- a rectangle over the head was blacked out to remove identifiable facial features
- Left: CT. Right: PSMA PET, same axial level, [18F]PSMA-1007 tracer
- acquired on Siemens Biograph mCT Flow 20
- slice position z = -316 mm
- PET matrix 200×200, 4.1 mm in-plane voxel size
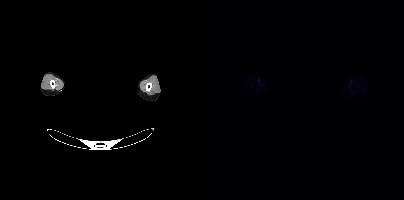
Findings: Negative for PSMA-avid disease on this slice.